modality: PSMA PET/CT | tracer: 18F | view: axial | PET matrix: 200×200
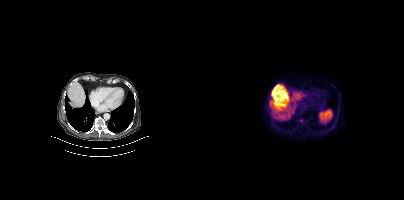
No PSMA-avid tumor lesions on this slice.